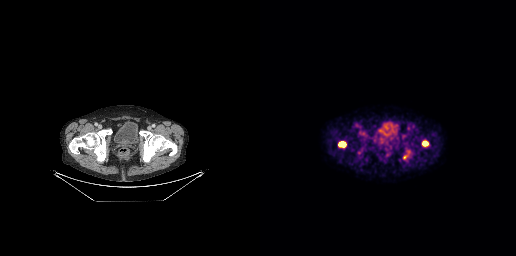
Coordinates are pixels of the whole 516×256 image, on the PET (right) panel. PSMA-avid tumor lesion bounding boxes (x1, y1, x2, y2): x1=422 y1=140 x2=428 y2=146; x1=338 y1=141 x2=345 y2=146. Small PSMA-avid focus (2 to 4 PET voxels across) near (center x, center y): (404, 157).